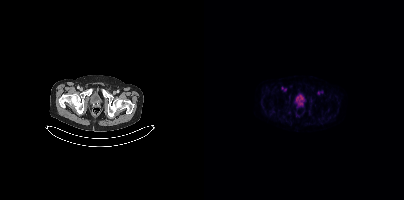
Left: CT. Right: PSMA PET, same axial level, 18F-PSMA tracer. Acquired on Siemens Biograph mCT Flow 20. PET matrix 200×200, 4.1 mm in-plane voxel size. No PSMA-avid tumor lesions on this slice.